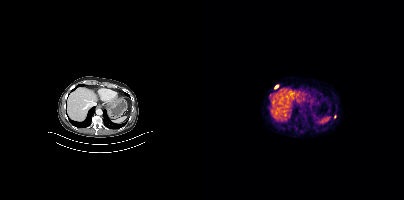
Coordinates are pixels of the whole 404×200 image, on the PET (right) panel. (showing 1 of 2 foci) Small PSMA-avid focus (2 to 4 PET voxels across) near (center x, center y): (276, 86).